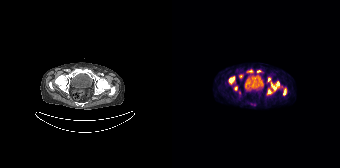
Left: CT. Right: PSMA PET, same axial level, [68Ga]Ga-PSMA-11 tracer.
Coordinates are pixels of the whole 340×168 image, on the PET (right) panel. PSMA-avid tumor lesion bounding boxes (partial; 1 more focus not listed):
| # | x0 | y0 | x1 | y1 |
|---|---|---|---|---|
| 1 | 271 | 81 | 279 | 91 |
| 2 | 229 | 76 | 234 | 84 |
| 3 | 283 | 88 | 286 | 95 |
| 4 | 267 | 89 | 272 | 94 |
| 5 | 234 | 86 | 237 | 90 |
| 6 | 249 | 70 | 253 | 72 |
Small PSMA-avid foci (2 to 4 PET voxels across) near (center x, center y): (269, 79); (240, 76); (258, 71).